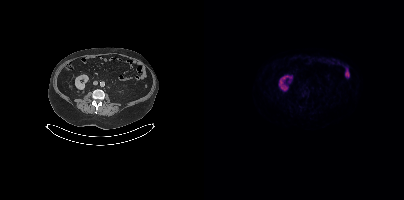
No tumor lesions annotated on this slice.
modality: PSMA PET/CT | tracer: 18F | view: axial